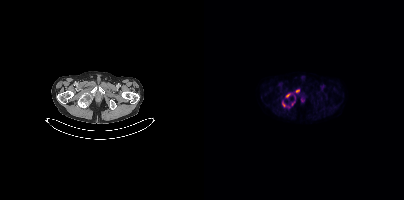
Left: CT. Right: PSMA PET, same axial level, [18F]PSMA-1007 tracer.
Coordinates are pixels of the whole 404×200 image, on the PET (right) panel. PSMA-avid tumor lesion bounding boxes:
| # | x0 | y0 | x1 | y1 |
|---|---|---|---|---|
| 1 | 286 | 93 | 290 | 97 |
| 2 | 291 | 101 | 295 | 105 |
Small PSMA-avid foci (2 to 4 PET voxels across) near (center x, center y): (297, 91); (283, 104); (289, 106); (294, 98).